- Paired axial CT (left) and PSMA PET (right), [18F]PSMA-1007 tracer
- slice position z = -102 mm
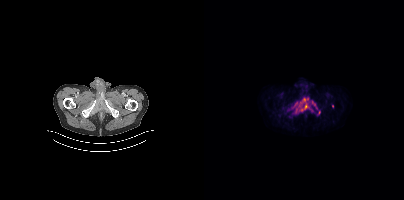
Findings: Coordinates are pixels of the whole 404×200 image, on the PET (right) panel. PSMA-avid tumor lesion bounding box (x0, y0)-(x1, y1): (292, 97)-(317, 113). Small PSMA-avid foci (2 to 4 PET voxels across) near (center x, center y): (332, 106) | (319, 112).